Paired axial CT (left) and PSMA PET (right), 18F tracer. Slice position z = -1197 mm.
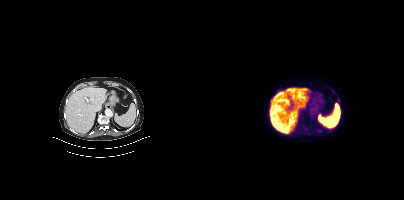
Negative for PSMA-avid disease on this slice.